de-identification: head region blanked (face removed) | modality: PSMA PET/CT | tracer: 68Ga | view: axial | PET matrix: 168×168
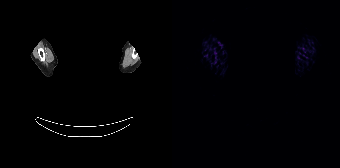
No tumor lesions annotated on this slice.